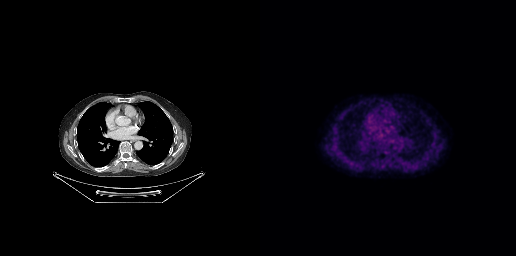
{"modality":"PSMA PET/CT","view":"axial","tracer":"18F","image_size":[516,256],"boxes_on":"pet_panel","coord_format":"x0,y0,x1,y1","psma_avid_lesions":false}